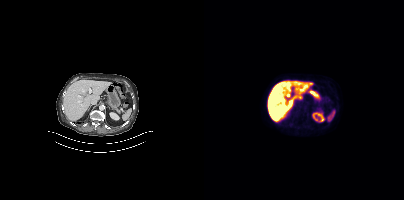
Negative for PSMA-avid disease on this slice.